modality: PSMA PET/CT | tracer: [18F]PSMA-1007 | view: axial
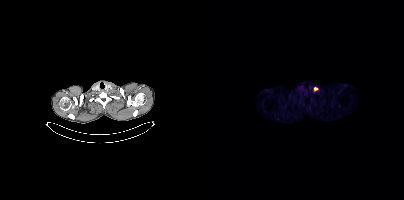
Coordinates are pixels of the whole 404×200 image, on the PET (right) panel. Small PSMA-avid focus (2 to 4 PET voxels across) near (center x, center y): (315, 89).